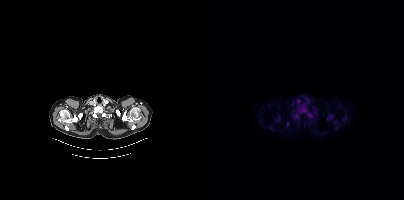
Left: CT. Right: PSMA PET, same axial level, [18F]PSMA-1007 tracer. Acquired on Siemens Biograph mCT Flow 20. Slice 378 of 452. PET matrix 200×200, 4.1 mm in-plane voxel size.
Coordinates are pixels of the whole 404×200 image, on the PET (right) panel. PSMA-avid tumor lesion bounding boxes:
| # | x0 | y0 | x1 | y1 |
|---|---|---|---|---|
| 1 | 287 | 122 | 288 | 126 |
Small PSMA-avid focus (2 to 4 PET voxels across) near (center x, center y): (301, 110).